modality: PSMA PET/CT | tracer: [18F]PSMA-1007 | view: axial
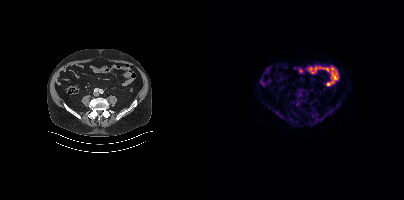
This slice has no annotated PSMA-avid lesion.